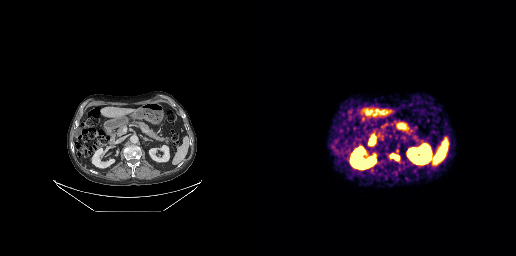
Coordinates are pixels of the whole 516×256 image, on the PET (right) panel. PSMA-avid tumor lesion bounding boxes:
| # | x0 | y0 | x1 | y1 |
|---|---|---|---|---|
| 1 | 389 | 154 | 399 | 160 |
Left: CT. Right: PSMA PET, same axial level, 68Ga-PSMA tracer. Acquired on GE Discovery 690. Slice position z = -441 mm.